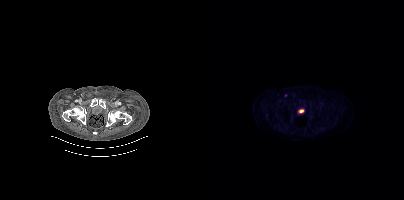
Paired axial CT (left) and PSMA PET (right), [18F]PSMA-1007 tracer. Acquired on Siemens Biograph mCT Flow 20. Coordinates are pixels of the whole 404×200 image, on the PET (right) panel. Small PSMA-avid focus (2 to 4 PET voxels across) near (center x, center y): (286, 95).